Two-panel axial: CT | PSMA PET, 68Ga-PSMA tracer. Slice position z = -970 mm.
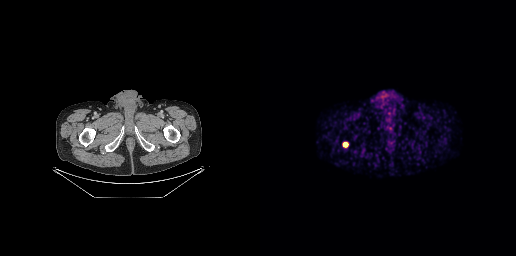
Coordinates are pixels of the whole 516×256 image, on the PET (right) panel. PSMA-avid tumor lesion bounding box (x1, y1, x2, y2): x1=343 y1=142 x2=347 y2=146.